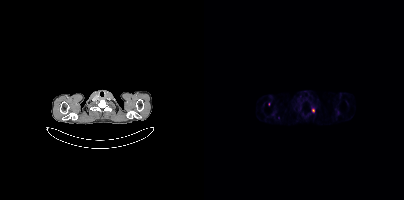
Coordinates are pixels of the whole 404×200 image, on the PET (right) panel. (showing 1 of 2 foci) Small PSMA-avid focus (2 to 4 PET voxels across) near (center x, center y): (313, 110).
modality: PSMA PET/CT | tracer: [68Ga]Ga-PSMA-11 | view: axial | PET matrix: 200×200